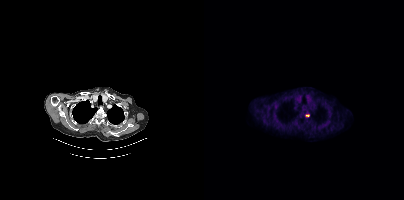
- Paired axial CT (left) and PSMA PET (right), [18F]PSMA-1007 tracer
- acquired on Siemens Biograph mCT Flow 20
- slice 334 of 411
Findings: Coordinates are pixels of the whole 404×200 image, on the PET (right) panel. PSMA-avid tumor lesion bounding box (x1, y1, x2, y2): x1=305 y1=114 x2=309 y2=116.